- Paired axial CT (left) and PSMA PET (right), [18F]PSMA-1007 tracer
- acquired on Siemens Biograph mCT Flow 20
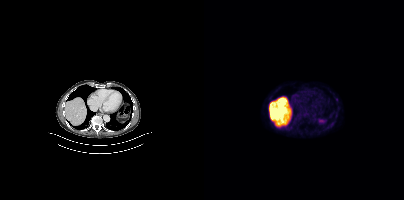
Findings: No tumor lesions annotated on this slice.